Technique: Two-panel axial: CT | PSMA PET, [68Ga]Ga-PSMA-11 tracer. slice 357 of 397.
Note: De-identified by setting a box covering the face to black before release.
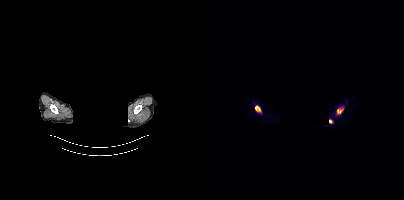
Findings: Coordinates are pixels of the whole 404×200 image, on the PET (right) panel. PSMA-avid tumor lesion bounding boxes (x1, y1, x2, y2): x1=255 y1=106 x2=261 y2=112 / x1=336 y1=108 x2=341 y2=114 / x1=329 y1=119 x2=332 y2=123.